Left: CT. Right: PSMA PET, same axial level, 68Ga tracer.
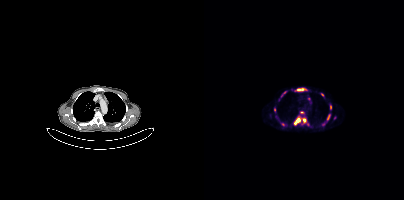
Coordinates are pixels of the whole 404×200 image, on the PET (right) panel. PSMA-avid tumor lesion bounding boxes:
| # | x0 | y0 | x1 | y1 |
|---|---|---|---|---|
| 1 | 294 | 118 | 300 | 124 |
| 2 | 297 | 88 | 305 | 90 |
| 3 | 327 | 114 | 330 | 120 |
| 4 | 303 | 118 | 305 | 122 |
| 5 | 281 | 91 | 285 | 96 |
Small PSMA-avid foci (2 to 4 PET voxels across) near (center x, center y): (322, 94); (301, 112); (274, 109); (330, 107); (308, 98); (282, 124).